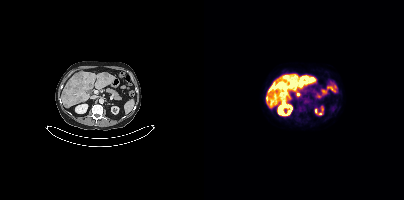
Coordinates are pixels of the whole 404×200 image, on the PET (right) panel. (showing 5 of 6 foci) PSMA-avid tumor lesion bounding boxes (x0,y0,x1,y1): [302,76,306,81], [291,80,295,84], [277,82,281,85]. Small PSMA-avid foci (2 to 4 PET voxels across) near (center x, center y): (298, 94), (285, 78).